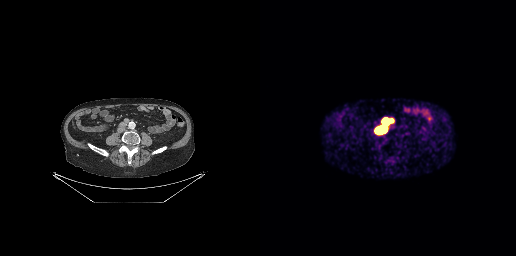
modality: PSMA PET/CT | tracer: 68Ga-PSMA | view: axial | PET matrix: 256×256
Coordinates are pixels of the whole 516×256 image, on the PET (right) panel. PSMA-avid tumor lesion bounding box (x0,y0,x1,y1): [376,119,392,132].